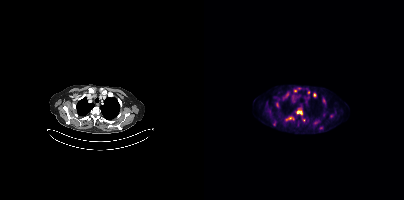
Coordinates are pixels of the whole 404×200 image, on the PET (right) panel. (showing 8 of 13 foci) PSMA-avid tumor lesion bounding box (x0,y0,x1,y1): [296,110,302,114]. Small PSMA-avid foci (2 to 4 PET voxels across) near (center x, center y): (314, 94), (323, 99), (295, 91), (290, 118), (308, 92), (287, 93), (277, 102).